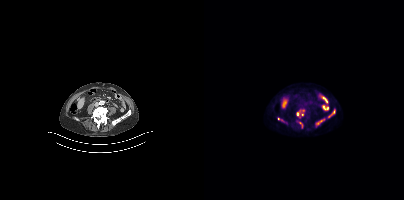
Coordinates are pixels of the whole 404×200 image, on the PET (right) panel. (showing 5 of 6 foci) PSMA-avid tumor lesion bounding boxes (x0, y0)-(x1, y1): (296, 109)-(304, 117) | (315, 118)-(324, 126) | (328, 110)-(335, 117) | (299, 122)-(302, 127). Small PSMA-avid focus (2 to 4 PET voxels across) near (center x, center y): (278, 118).